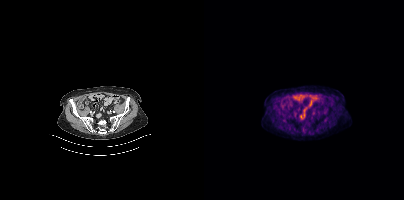
Paired axial CT (left) and PSMA PET (right), 18F tracer. Slice position z = -1334 mm. PET matrix 200×200, 4.1 mm in-plane voxel size. Negative for PSMA-avid disease on this slice.